Paired axial CT (left) and PSMA PET (right), 18F-PSMA tracer. Slice 145 of 263. PET matrix 256×256, 2.7 mm in-plane voxel size.
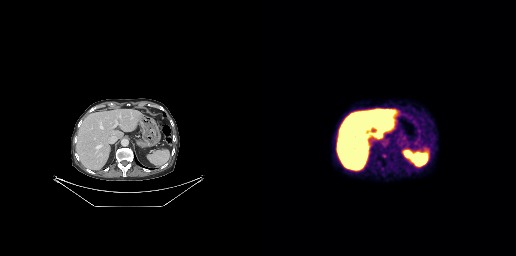
Coordinates are pixels of the whole 516×256 image, on the PET (right) panel. PSMA-avid tumor lesion bounding boxes:
| # | x0 | y0 | x1 | y1 |
|---|---|---|---|---|
| 1 | 382 | 154 | 386 | 157 |